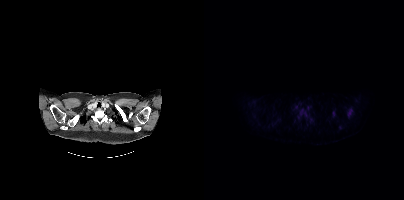
Technique: Left: CT. Right: PSMA PET, same axial level, [18F]PSMA-1007 tracer. acquired on Siemens Biograph mCT Flow 20. slice position z = -876 mm. PET matrix 200×200, 4.1 mm in-plane voxel size.
Findings: Coordinates are pixels of the whole 404×200 image, on the PET (right) panel. (showing 1 of 2 foci) PSMA-avid tumor lesion bounding box (x1, y1, x2, y2): x1=348 y1=111 x2=350 y2=115.